modality: PSMA PET/CT | tracer: [18F]PSMA-1007 | view: axial
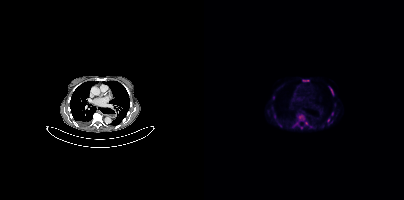
Coordinates are pixels of the whole 404×200 image, on the PET (right) panel. (showing 8 of 9 foci) PSMA-avid tumor lesion bounding boxes (x1, y1, x2, y2): x1=299 y1=115 x2=304 y2=120; x1=329 y1=87 x2=333 y2=95; x1=303 y1=80 x2=308 y2=81. Small PSMA-avid foci (2 to 4 PET voxels across) near (center x, center y): (306, 123); (273, 97); (328, 120); (332, 114); (301, 127).